Technique: Left: CT. Right: PSMA PET, same axial level, 18F tracer. PET matrix 200×200, 4.1 mm in-plane voxel size.
Note: De-identified by setting a box covering the face to black before release.
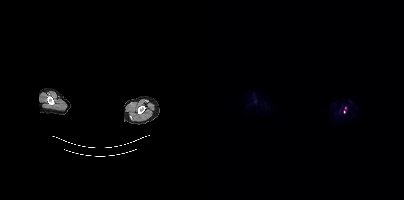
Findings: Coordinates are pixels of the whole 404×200 image, on the PET (right) panel. Small PSMA-avid foci (2 to 4 PET voxels across) near (center x, center y): (344, 112) / (345, 107).